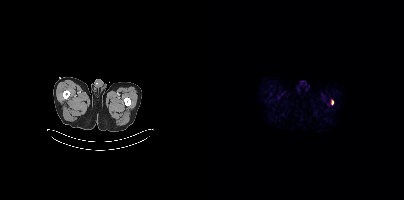
Two-panel axial: CT | PSMA PET, 18F-PSMA tracer.
Coordinates are pixels of the whole 404×200 image, on the PET (right) panel. PSMA-avid tumor lesion bounding boxes:
| # | x0 | y0 | x1 | y1 |
|---|---|---|---|---|
| 1 | 331 | 100 | 333 | 104 |